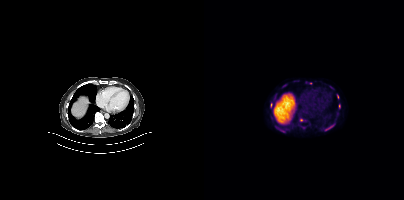
{"modality":"PSMA PET/CT","view":"axial","tracer":"[18F]PSMA-1007","image_size":[404,200],"boxes_on":"pet_panel","coord_format":"x0,y0,x1,y1","partial":true,"lesion_bboxes":[[325,124,334,130],[275,126,279,129],[337,94,338,98]],"small_foci_centers":[[283,131],[274,97],[271,104],[283,86],[339,106],[301,119]]}